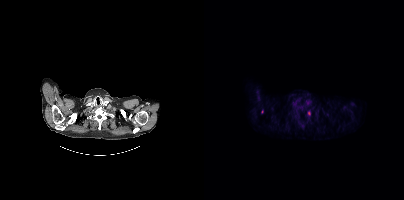
{"modality":"PSMA PET/CT","view":"axial","tracer":"18F","image_size":[404,200],"boxes_on":"pet_panel","coord_format":"x0,y0,x1,y1","partial":true,"lesion_bboxes":[],"small_foci_centers":[[262,111]]}